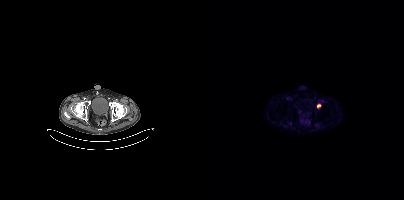
- Paired axial CT (left) and PSMA PET (right), 18F-PSMA tracer
- acquired on Siemens Biograph mCT Flow 20
Findings: Coordinates are pixels of the whole 404×200 image, on the PET (right) panel. PSMA-avid tumor lesion bounding box (x1, y1, x2, y2): x1=317 y1=104 x2=321 y2=108.